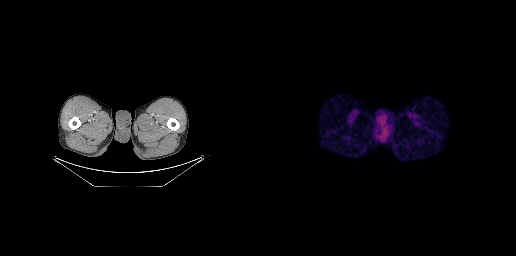
No PSMA-avid tumor lesions on this slice.